Paired axial CT (left) and PSMA PET (right), 18F-PSMA tracer. PET matrix 256×256, 2.7 mm in-plane voxel size. Facial anatomy redacted by setting a rectangular region of the head to black.
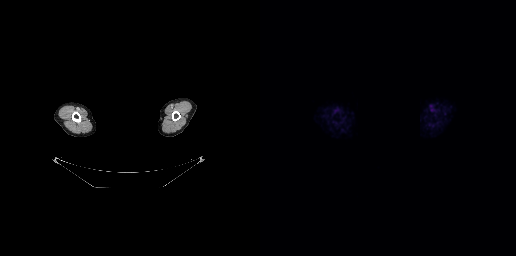
Negative for PSMA-avid disease on this slice.